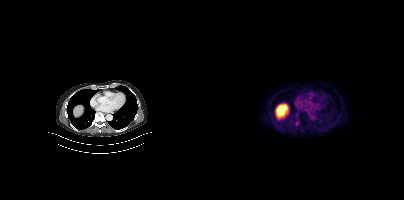
- Two-panel axial: CT | PSMA PET, [18F]PSMA-1007 tracer
Findings: Coordinates are pixels of the whole 404×200 image, on the PET (right) panel. Small PSMA-avid focus (2 to 4 PET voxels across) near (center x, center y): (296, 122).